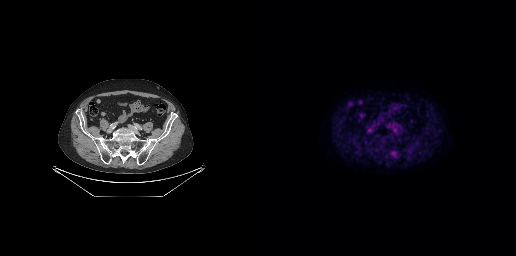
Coordinates are pixels of the whole 516×256 image, on the PET (right) panel. Small PSMA-avid focus (2 to 4 PET voxels across) near (center x, center y): (393, 152).